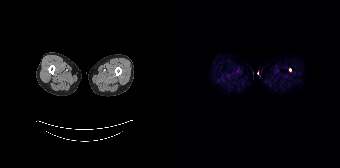
Left: CT. Right: PSMA PET, same axial level, 68Ga tracer. PET matrix 168×168, 4.1 mm in-plane voxel size. Only PSMA-avid lesion pieces thinner than 2 PET voxels on this slice (not listed).